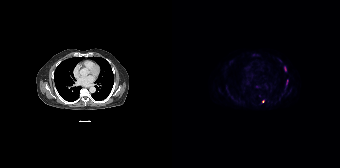
{"modality":"PSMA PET/CT","view":"axial","tracer":"[18F]PSMA-1007","image_size":[340,168],"boxes_on":"pet_panel","coord_format":"x0,y0,x1,y1","partial":true,"lesion_bboxes":[],"small_foci_centers":[[262,101]]}